Technique: Two-panel axial: CT | PSMA PET, [18F]PSMA-1007 tracer. acquired on Siemens Biograph mCT Flow 20.
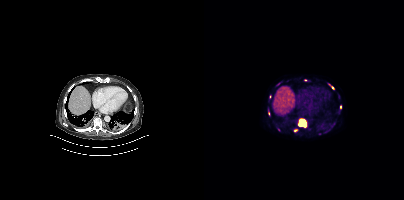
Findings: Coordinates are pixels of the whole 404×200 image, on the PET (right) panel. (showing 6 of 7 foci) PSMA-avid tumor lesion bounding boxes (x0, y0)-(x1, y1): (298, 118)-(307, 127) / (329, 84)-(334, 89). Small PSMA-avid foci (2 to 4 PET voxels across) near (center x, center y): (295, 130) / (340, 107) / (305, 79) / (268, 113).